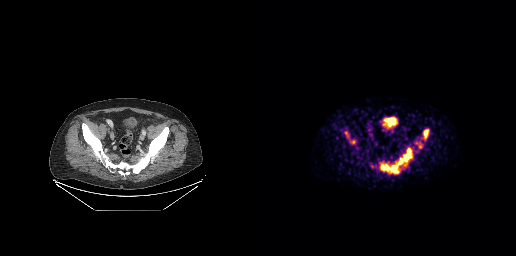
{"image_size":[516,256],"boxes_on":"pet_panel","coord_format":"x0,y0,x1,y1","lesion_bboxes":[[380,148,412,173],[423,129,428,138],[350,140,355,143]],"small_foci_centers":[[420,146],[404,164]],"modality":"PSMA PET/CT","view":"axial","tracer":"68Ga-PSMA"}